Paired axial CT (left) and PSMA PET (right), [18F]PSMA-1007 tracer.
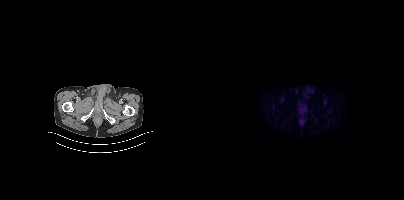
Negative for PSMA-avid disease on this slice.